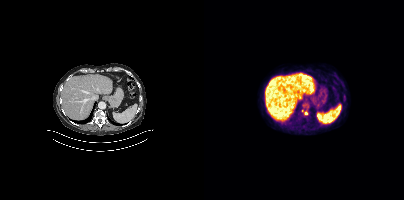
{"image_size":[404,200],"boxes_on":"pet_panel","coord_format":"x0,y0,x1,y1","lesion_bboxes":[],"small_foci_centers":[[305,112],[302,110]],"modality":"PSMA PET/CT","view":"axial","tracer":"18F"}